Technique: Left: CT. Right: PSMA PET, same axial level, [68Ga]Ga-PSMA-11 tracer. acquired on Siemens Biograph 64-4R TruePoint.
Note: The face region was removed for patient privacy by blanking a rectangle over the head.
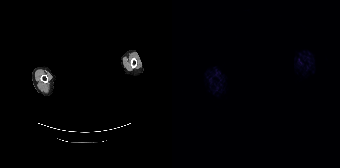
Findings: No PSMA-avid tumor lesions on this slice.